Two-panel axial: CT | PSMA PET, 18F tracer. Acquired on Siemens Biograph mCT Flow 20. Slice position z = -912 mm. PET matrix 200×200, 4.1 mm in-plane voxel size.
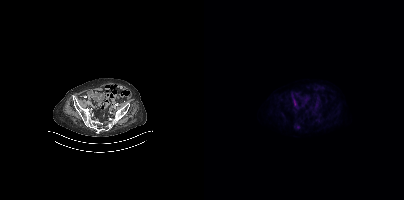
Only PSMA-avid lesion pieces thinner than 2 PET voxels on this slice (not listed).